- Paired axial CT (left) and PSMA PET (right), 18F tracer
- acquired on Siemens Biograph mCT Flow 20
- slice 191 of 435
- PET matrix 200×200, 4.1 mm in-plane voxel size
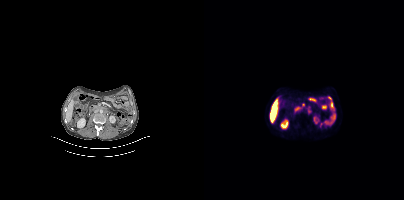
Findings: Coordinates are pixels of the whole 404×200 image, on the PET (right) panel. PSMA-avid tumor lesion bounding boxes (x0,y0,x1,y1): [307,106,311,113] [301,103,304,108].